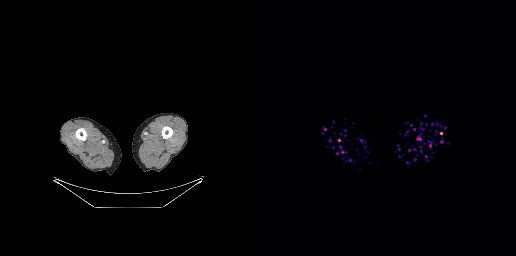
modality: PSMA PET/CT | tracer: [18F]PSMA-1007 | view: axial
This slice has no annotated PSMA-avid lesion.